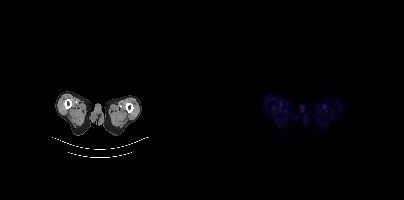
This slice has no annotated PSMA-avid lesion.